Two-panel axial: CT | PSMA PET, [18F]PSMA-1007 tracer. PET matrix 256×256, 2.7 mm in-plane voxel size.
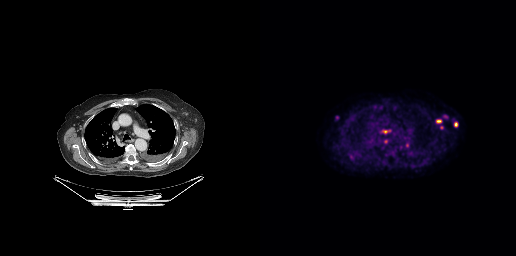
Coordinates are pixels of the whole 516×256 image, on the PET (right) panel. PSMA-avid tumor lesion bounding boxes:
| # | x0 | y0 | x1 | y1 |
|---|---|---|---|---|
| 1 | 380 | 129 | 391 | 134 |
| 2 | 436 | 118 | 441 | 123 |
| 3 | 349 | 155 | 354 | 160 |
| 4 | 453 | 122 | 457 | 126 |
| 5 | 335 | 116 | 339 | 119 |
Small PSMA-avid foci (2 to 4 PET voxels across) near (center x, center y): (441, 127); (385, 141); (374, 106); (453, 119); (407, 145); (445, 116).